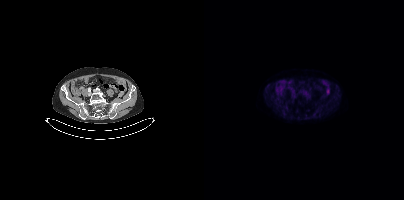
No PSMA-avid tumor lesions on this slice.